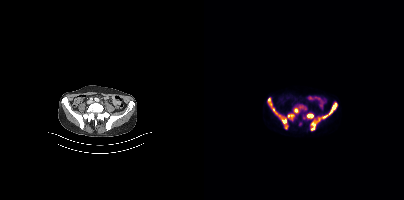
Paired axial CT (left) and PSMA PET (right), [18F]PSMA-1007 tracer. Acquired on Siemens Biograph mCT Flow 20. Slice position z = -816 mm. PET matrix 200×200, 4.1 mm in-plane voxel size. Coordinates are pixels of the whole 404×200 image, on the PET (right) panel. (showing 3 of 4 foci) PSMA-avid tumor lesion bounding boxes (x0, y0)-(x1, y1): (268, 98)-(303, 129); (306, 101)-(337, 130). Small PSMA-avid focus (2 to 4 PET voxels across) near (center x, center y): (305, 108).